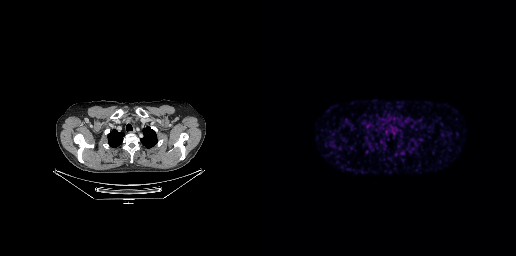
modality: PSMA PET/CT | tracer: 68Ga-PSMA | view: axial | PET matrix: 256×256
Negative for PSMA-avid disease on this slice.